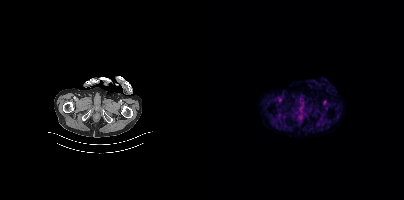
Findings: No tumor lesions annotated on this slice.
- Two-panel axial: CT | PSMA PET, [18F]PSMA-1007 tracer
- acquired on Siemens Biograph mCT Flow 20
- slice position z = -1006 mm